modality: PSMA PET/CT | tracer: [18F]PSMA-1007 | view: axial | PET matrix: 200×200
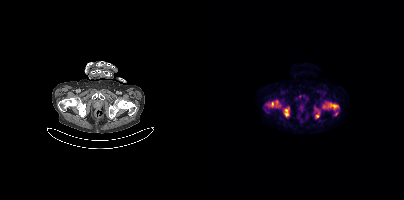
Coordinates are pixels of the whole 404×200 image, on the PET (right) panel. (showing 6 of 7 foci) PSMA-avid tumor lesion bounding boxes (x0, y0)-(x1, y1): (323, 103)-(338, 109) / (285, 109)-(288, 116) / (316, 113)-(319, 117) / (272, 102)-(273, 106). Small PSMA-avid foci (2 to 4 PET voxels across) near (center x, center y): (267, 106) / (336, 114).